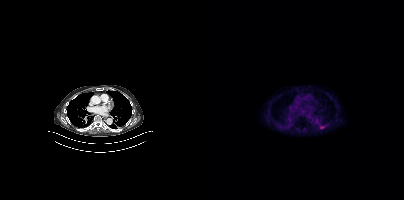
Two-panel axial: CT | PSMA PET, 18F tracer. Slice position z = -564 mm. Coordinates are pixels of the whole 404×200 image, on the PET (right) panel. PSMA-avid tumor lesion bounding box (x0, y0)-(x1, y1): (320, 126)-(324, 128).